Technique: Two-panel axial: CT | PSMA PET, 18F tracer. PET matrix 256×256, 2.7 mm in-plane voxel size.
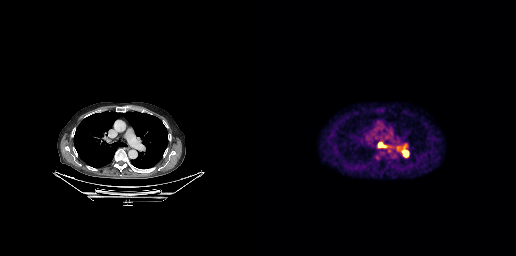
Findings: Coordinates are pixels of the whole 516×256 image, on the PET (right) panel. PSMA-avid tumor lesion bounding boxes (x0,y0,x1,y1): [401,144,409,157] [378,142,387,147]. Small PSMA-avid focus (2 to 4 PET voxels across) near (center x, center y): (398, 148).